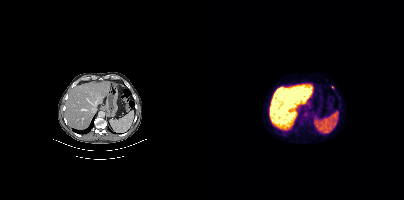
{"modality":"PSMA PET/CT","view":"axial","tracer":"18F","image_size":[404,200],"boxes_on":"pet_panel","coord_format":"x0,y0,x1,y1","lesion_bboxes":[],"small_foci_centers":[[332,87]]}